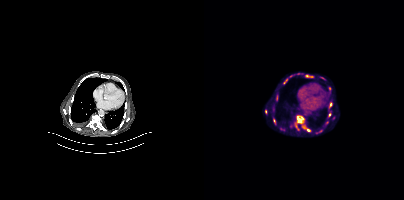
Paired axial CT (left) and PSMA PET (right), [18F]PSMA-1007 tracer. PET matrix 200×200, 4.1 mm in-plane voxel size.
Coordinates are pixels of the whole 404×200 image, on the PET (right) panel. PSMA-avid tumor lesion bounding boxes:
| # | x0 | y0 | x1 | y1 |
|---|---|---|---|---|
| 1 | 297 | 116 | 304 | 123 |
Small PSMA-avid focus (2 to 4 PET voxels across) near (center x, center y): (308, 130).